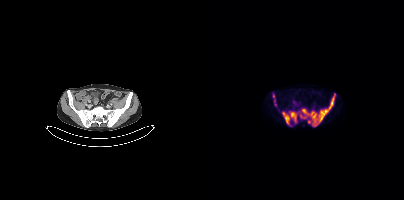
Coordinates are pixels of the whole 404×200 image, on the PET (right) panel. PSMA-avid tumor lesion bounding box (x0, y0)-(x1, y1): (282, 93)-(335, 126). Small PSMA-avid foci (2 to 4 PET voxels across) near (center x, center y): (273, 95); (275, 104); (274, 100).